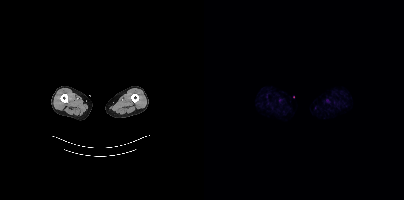
Paired axial CT (left) and PSMA PET (right), 18F tracer. Slice 15 of 466. PET matrix 200×200, 4.1 mm in-plane voxel size. Negative for PSMA-avid disease on this slice.